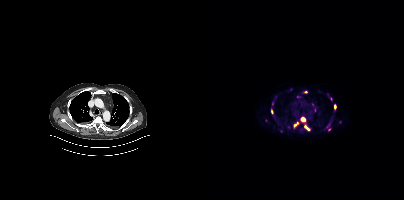
Coordinates are pixels of the whole 404×200 image, on the PET (right) panel. PSMA-avid tumor lesion bounding boxes (x0, y0)-(x1, y1): (300, 117)-(310, 131) / (293, 122)-(299, 128) / (334, 103)-(336, 109). Small PSMA-avid foci (2 to 4 PET voxels across) near (center x, center y): (331, 98) / (272, 111) / (306, 91) / (329, 129) / (327, 94).